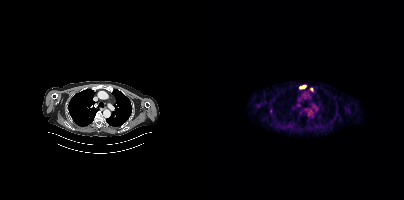
modality: PSMA PET/CT | tracer: 18F-PSMA | view: axial | PET matrix: 200×200
Coordinates are pixels of the whole 404×200 image, on the PET (right) panel. PSMA-avid tumor lesion bounding box (x0,y0,x1,y1): [299,85,306,88]. Small PSMA-avid foci (2 to 4 PET voxels across) near (center x, center y): (311, 89) (270, 111).